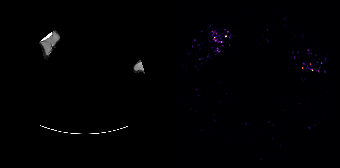
deidentification: head region blacked out before release | modality: PSMA PET/CT | tracer: 68Ga | view: axial
Negative for PSMA-avid disease on this slice.